Technique: Left: CT. Right: PSMA PET, same axial level, 18F tracer. PET matrix 200×200, 4.1 mm in-plane voxel size.
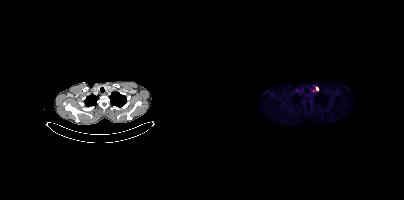
Findings: Coordinates are pixels of the whole 404×200 image, on the PET (right) panel. Small PSMA-avid foci (2 to 4 PET voxels across) near (center x, center y): (317, 89) / (313, 90).